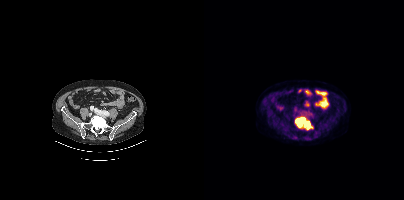
Coordinates are pixels of the whole 404×200 image, on the PET (right) panel. PSMA-avid tumor lesion bounding box (x1, y1, x2, y2): x1=295 y1=117 x2=312 y2=129.